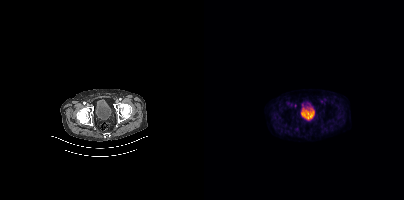
Left: CT. Right: PSMA PET, same axial level, 18F-PSMA tracer. Acquired on Siemens Biograph mCT Flow 20. Slice position z = -1438 mm. Coordinates are pixels of the whole 404×200 image, on the PET (right) panel. Small PSMA-avid focus (2 to 4 PET voxels across) near (center x, center y): (295, 105).